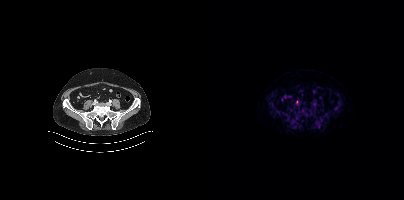
Left: CT. Right: PSMA PET, same axial level, 18F-PSMA tracer. Acquired on Siemens Biograph mCT Flow 20. Slice 131 of 433. Only PSMA-avid lesion pieces thinner than 2 PET voxels on this slice (not listed).